- Left: CT. Right: PSMA PET, same axial level, 18F-PSMA tracer
- slice position z = -474 mm
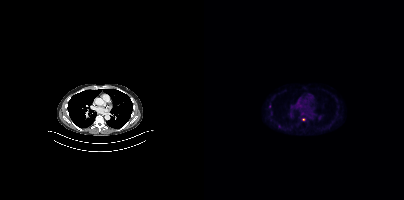
Findings: Coordinates are pixels of the whole 404×200 image, on the PET (right) panel. Small PSMA-avid focus (2 to 4 PET voxels across) near (center x, center y): (303, 119).